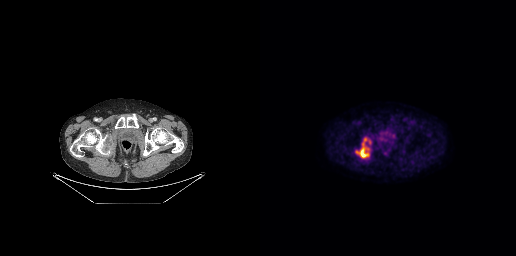
Coordinates are pixels of the whole 516×256 image, on the PET (right) panel. PSMA-avid tumor lesion bounding box (x1, y1, x2, y2): x1=355 y1=137 x2=371 y2=158.
modality: PSMA PET/CT | tracer: 18F | view: axial